Two-panel axial: CT | PSMA PET, 18F tracer. Acquired on GE Discovery 690. Slice 38 of 263.
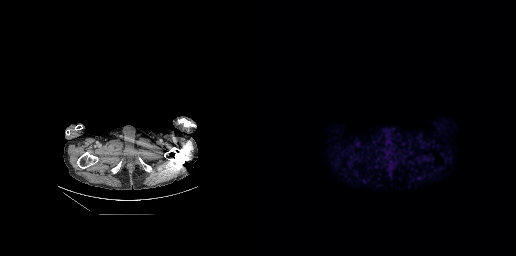
No tumor lesions annotated on this slice.